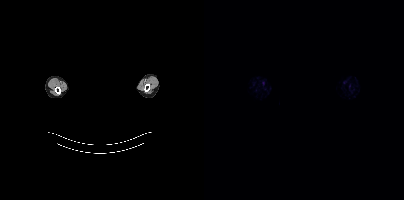
- Left: CT. Right: PSMA PET, same axial level, 18F-PSMA tracer
- slice position z = -285 mm
- the head region is masked for de-identification
Findings: This slice has no annotated PSMA-avid lesion.